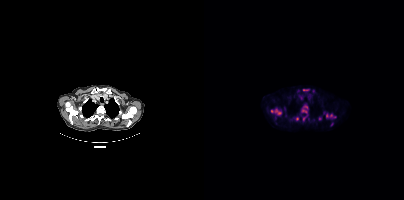
Findings: Coordinates are pixels of the whole 404×200 image, on the PET (right) panel. (showing 8 of 9 foci) PSMA-avid tumor lesion bounding boxes (x0, y0)-(x1, y1): (271, 108)-(281, 115); (326, 114)-(335, 117); (303, 89)-(308, 90); (302, 110)-(306, 112). Small PSMA-avid foci (2 to 4 PET voxels across) near (center x, center y): (297, 118); (306, 106); (319, 118); (303, 118).
- Left: CT. Right: PSMA PET, same axial level, 18F-PSMA tracer